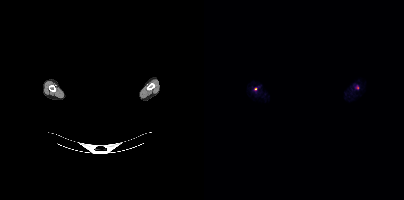
Coordinates are pixels of the whole 404×200 image, on the PET (right) panel. PSMA-avid tumor lesion bounding boxes:
| # | x0 | y0 | x1 | y1 |
|---|---|---|---|---|
| 1 | 355 | 85 | 359 | 89 |
Small PSMA-avid focus (2 to 4 PET voxels across) near (center x, center y): (255, 88).
Any black rectangle over the head is a privacy mask, not anatomy. Two-panel axial: CT | PSMA PET, 18F-PSMA tracer. Acquired on Siemens Biograph mCT Flow 20. PET matrix 200×200, 4.1 mm in-plane voxel size.